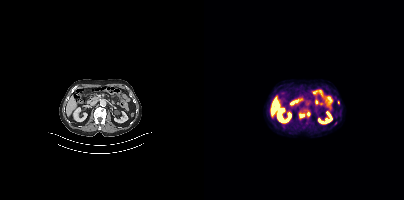
Coordinates are pixels of the whole 404×200 image, on the PET (right) panel. PSMA-avid tumor lesion bounding box (x0, y0)-(x1, y1): (300, 114)-(304, 117). Small PSMA-avid foci (2 to 4 PET voxels across) near (center x, center y): (308, 114) | (338, 102).